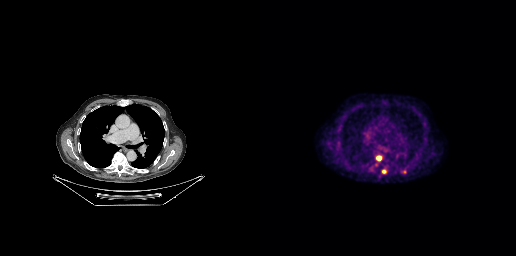
{"modality":"PSMA PET/CT","view":"axial","tracer":"18F-PSMA","image_size":[516,256],"boxes_on":"pet_panel","coord_format":"x0,y0,x1,y1","lesion_bboxes":[[375,156,381,166],[401,169,406,174],[382,169,386,173]]}